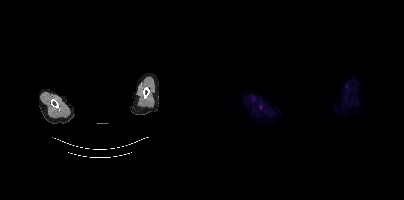
No tumor lesions annotated on this slice.
The face region was removed for patient privacy by blanking a rectangle over the head.